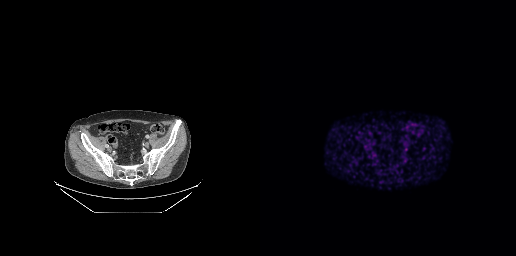
{"modality":"PSMA PET/CT","view":"axial","tracer":"68Ga","image_size":[516,256],"boxes_on":"pet_panel","coord_format":"x0,y0,x1,y1","psma_avid_lesions":false}